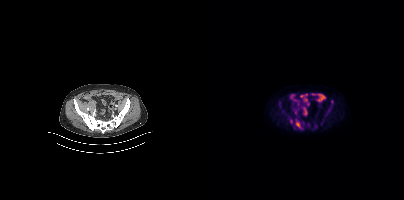
Coordinates are pixels of the whole 404×200 image, on the PET (right) panel. (showing 3 of 5 foci) PSMA-avid tumor lesion bounding boxes (x1, y1, x2, y2): x1=295 y1=119 x2=302 y2=129 | x1=331 y1=100 x2=333 y2=104. Small PSMA-avid focus (2 to 4 PET voxels across) near (center x, center y): (290, 119).